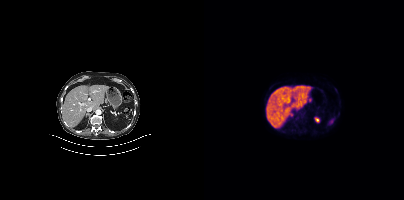
Two-panel axial: CT | PSMA PET, 18F tracer. No PSMA-avid tumor lesions on this slice.